Left: CT. Right: PSMA PET, same axial level, [18F]PSMA-1007 tracer. Acquired on Siemens Biograph mCT Flow 20. Slice 350 of 377. Head region blanked for anonymization (face removed).
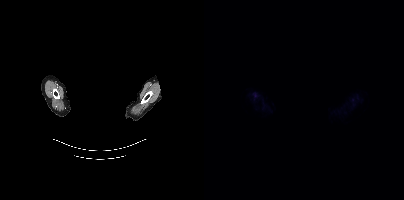
Negative for PSMA-avid disease on this slice.